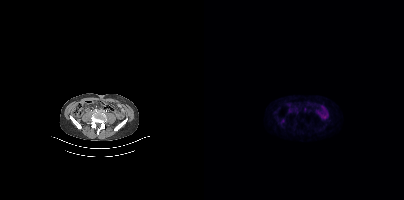
{"modality":"PSMA PET/CT","view":"axial","tracer":"18F","image_size":[404,200],"boxes_on":"pet_panel","coord_format":"x0,y0,x1,y1","partial":true,"lesion_bboxes":[],"small_foci_centers":[[282,120]]}